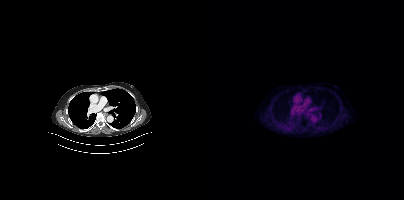
Technique: Two-panel axial: CT | PSMA PET, [18F]PSMA-1007 tracer. acquired on Siemens Biograph mCT Flow 20. slice position z = -1033 mm. PET matrix 200×200, 4.1 mm in-plane voxel size.
Findings: Negative for PSMA-avid disease on this slice.